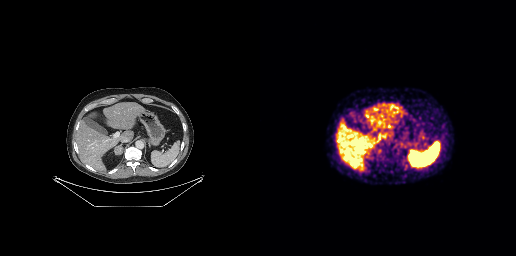
Findings: No tumor lesions annotated on this slice.
- Two-panel axial: CT | PSMA PET, 68Ga tracer
- slice position z = -580 mm